- Paired axial CT (left) and PSMA PET (right), 18F tracer
- acquired on Siemens Biograph mCT Flow 20
- PET matrix 200×200, 4.1 mm in-plane voxel size
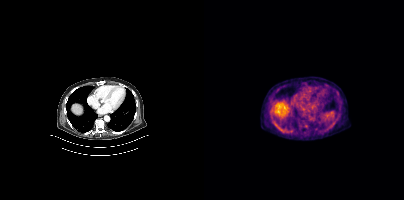
Findings: This slice has no annotated PSMA-avid lesion.